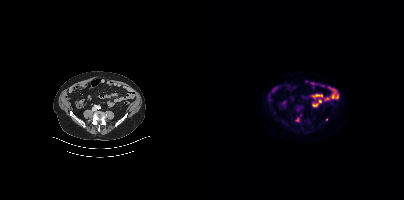
- Two-panel axial: CT | PSMA PET, [18F]PSMA-1007 tracer
Findings: Coordinates are pixels of the whole 404×200 image, on the PET (right) panel. Small PSMA-avid focus (2 to 4 PET voxels across) near (center x, center y): (326, 119).